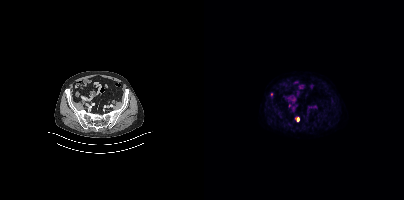
Coordinates are pixels of the whole 404×200 image, on the PET (right) panel. PSMA-avid tumor lesion bounding box (x0, y0)-(x1, y1): (295, 117)-(299, 121). Small PSMA-avid focus (2 to 4 PET voxels across) near (center x, center y): (271, 94).